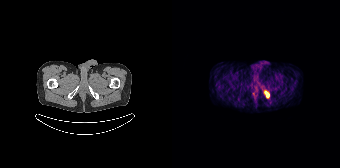
Coordinates are pixels of the whole 340×168 image, on the PET (right) panel. (showing 1 of 2 foci) PSMA-avid tumor lesion bounding box (x0, y0)-(x1, y1): (265, 91)-(269, 97).